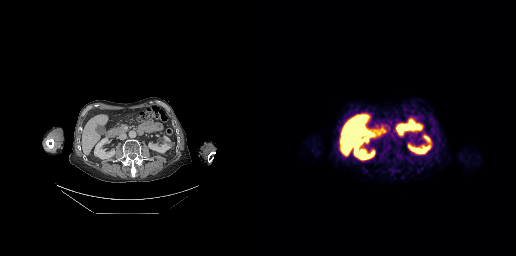
- Left: CT. Right: PSMA PET, same axial level, 18F tracer
- slice 123 of 263
- PET matrix 256×256, 2.7 mm in-plane voxel size
Findings: Negative for PSMA-avid disease on this slice.